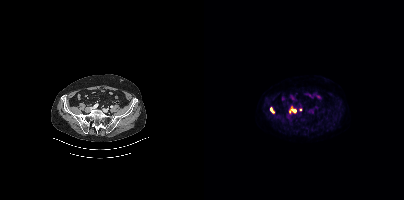
{"image_size":[404,200],"boxes_on":"pet_panel","coord_format":"x0,y0,x1,y1","partial":true,"lesion_bboxes":[[289,107,295,112],[270,108,273,112]],"modality":"PSMA PET/CT","view":"axial","tracer":"18F-PSMA"}